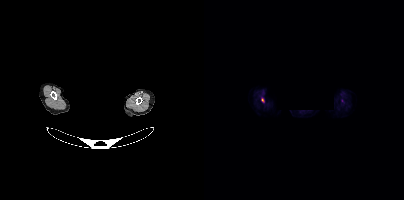
Coordinates are pixels of the whole 404×200 image, on the PET (right) panel. Small PSMA-avid focus (2 to 4 PET voxels across) near (center x, center y): (262, 99).
deidentification: face masked with black rectangle | modality: PSMA PET/CT | tracer: 18F | view: axial | PET matrix: 200×200